Paired axial CT (left) and PSMA PET (right), 18F tracer.
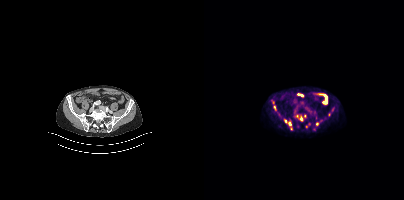
Coordinates are pixels of the whole 404×200 image, on the PET (right) panel. PSMA-avid tumor lesion bounding boxes (partial; 4 more foci not listed):
| # | x0 | y0 | x1 | y1 |
|---|---|---|---|---|
| 1 | 289 | 122 | 292 | 130 |
| 2 | 300 | 116 | 302 | 120 |
Small PSMA-avid foci (2 to 4 PET voxels across) near (center x, center y): (274, 107); (317, 124); (326, 102); (285, 121); (304, 115).